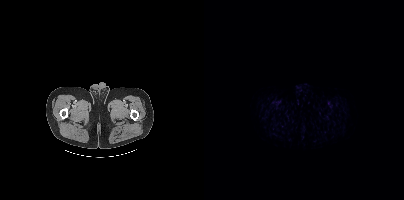
Left: CT. Right: PSMA PET, same axial level, [18F]PSMA-1007 tracer. Slice position z = -1560 mm. PET matrix 200×200, 4.1 mm in-plane voxel size. No PSMA-avid tumor lesions on this slice.